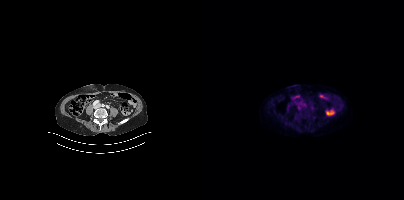
Left: CT. Right: PSMA PET, same axial level, 18F tracer. Acquired on Siemens Biograph mCT Flow 20. Slice 140 of 423. Negative for PSMA-avid disease on this slice.